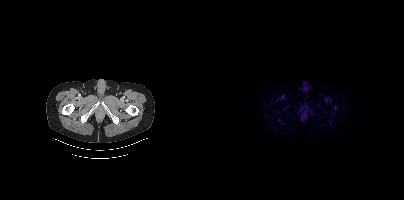
{"modality":"PSMA PET/CT","view":"axial","tracer":"18F-PSMA","image_size":[404,200],"boxes_on":"pet_panel","coord_format":"x0,y0,x1,y1","partial":true,"lesion_bboxes":[]}